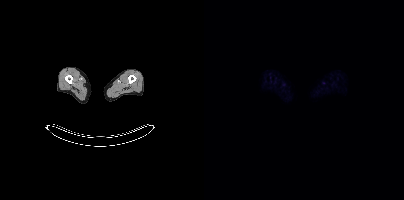
modality: PSMA PET/CT | tracer: 18F-PSMA | view: axial | PET matrix: 200×200
No PSMA-avid tumor lesions on this slice.